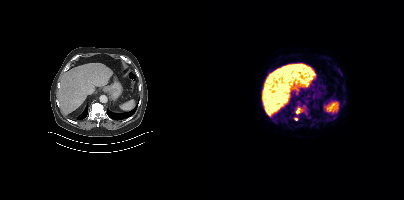
Coordinates are pixels of the whole 404×200 image, on the PET (right) panel. PSMA-avid tumor lesion bounding box (x1, y1, x2, y2): x1=297 y1=108 x2=304 y2=112. Small PSMA-avid foci (2 to 4 PET voxels across) near (center x, center y): (296, 119) | (304, 106).